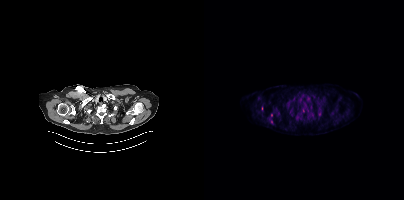
Paired axial CT (left) and PSMA PET (right), [18F]PSMA-1007 tracer. Slice 337 of 411. Coordinates are pixels of the whole 404×200 image, on the PET (right) panel. (showing 3 of 4 foci) Small PSMA-avid foci (2 to 4 PET voxels across) near (center x, center y): (319, 114) | (271, 114) | (271, 121).